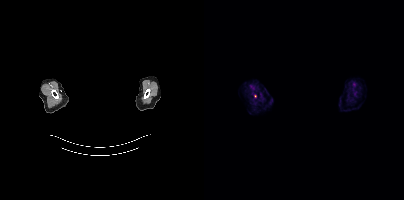
Coordinates are pixels of the whole 404×200 image, on the PET (right) panel. Small PSMA-avid focus (2 to 4 PET voxels across) near (center x, center y): (255, 96). Left: CT. Right: PSMA PET, same axial level, [18F]PSMA-1007 tracer. Acquired on Siemens Biograph mCT Flow 20. Slice position z = -956 mm. A rectangle over the head was blacked out to remove identifiable facial features.